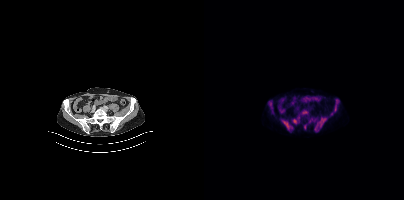
- Left: CT. Right: PSMA PET, same axial level, 18F-PSMA tracer
- acquired on Siemens Biograph mCT Flow 20
- slice 118 of 413
- PET matrix 200×200, 4.1 mm in-plane voxel size
Findings: Coordinates are pixels of the whole 404×200 image, on the PET (right) panel. (showing 3 of 5 foci) PSMA-avid tumor lesion bounding boxes (x0,y0,x1,y1): [316,118,325,128], [282,120,292,129], [302,110,307,114].